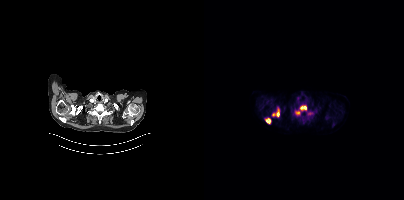
Findings: Coordinates are pixels of the whole 404×200 image, on the PET (right) panel. (showing 4 of 5 foci) PSMA-avid tumor lesion bounding boxes (x1, y1, x2, y2): x1=300 y1=105 x2=313 y2=115; x1=276 y1=108 x2=279 y2=116; x1=266 y1=118 x2=270 y2=123. Small PSMA-avid focus (2 to 4 PET voxels across) near (center x, center y): (297, 112).
Technique: Two-panel axial: CT | PSMA PET, 18F-PSMA tracer. PET matrix 200×200, 4.1 mm in-plane voxel size.